Face de-identified by blanking a block of the head. Paired axial CT (left) and PSMA PET (right), [18F]PSMA-1007 tracer. Slice 299 of 299.
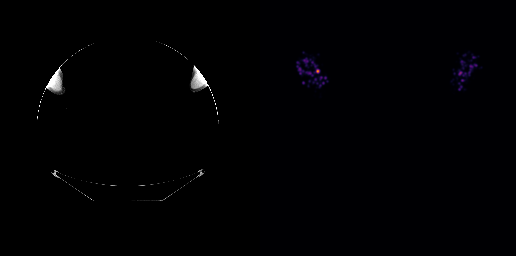
This slice has no annotated PSMA-avid lesion.